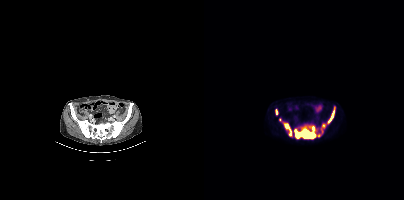
Findings: Coordinates are pixels of the whole 404×200 image, on the PET (right) panel. (showing 7 of 8 foci) PSMA-avid tumor lesion bounding boxes (x0, y0)-(x1, y1): (294, 126)-(315, 138); (283, 122)-(292, 135); (328, 107)-(334, 122); (316, 130)-(323, 137); (322, 124)-(326, 128); (276, 109)-(277, 114). Small PSMA-avid focus (2 to 4 PET voxels across) near (center x, center y): (280, 119).
Technique: Left: CT. Right: PSMA PET, same axial level, 18F-PSMA tracer. acquired on Siemens Biograph mCT Flow 20. slice 111 of 435. PET matrix 200×200, 4.1 mm in-plane voxel size.